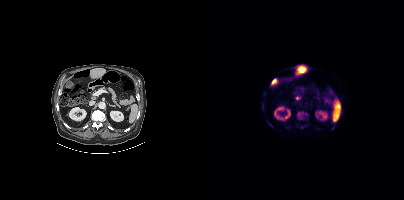
Coordinates are pixels of the whole 404×200 image, on the PET (right) panel. (showing 3 of 4 foci) PSMA-avid tumor lesion bounding box (x0,y0,x1,y1): [297,111,308,120]. Small PSMA-avid foci (2 to 4 PET voxels across) near (center x, center y): (297, 98) (301, 127).